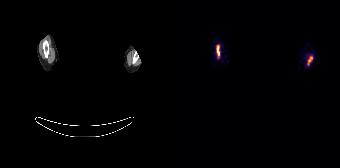
deidentification: facial region redacted | modality: PSMA PET/CT | tracer: 18F | view: axial
Coordinates are pixels of the whole 340×168 image, on the PET (right) panel. PSMA-avid tumor lesion bounding boxes (x0, y0)-(x1, y1): (308, 56)-(312, 64); (217, 46)-(219, 55).